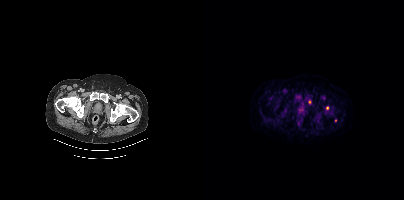
Coordinates are pixels of the whole 404×200 image, on the PET (right) panel. Small PSMA-avid foci (2 to 4 PET voxels across) near (center x, center y): (327, 107) | (309, 102) | (335, 120).